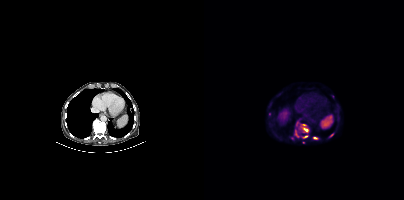
Left: CT. Right: PSMA PET, same axial level, [18F]PSMA-1007 tracer. Acquired on Siemens Biograph mCT Flow 20. Slice position z = -71 mm. PET matrix 200×200, 4.1 mm in-plane voxel size.
Coordinates are pixels of the whole 404×200 image, on the PET (right) panel. PSMA-avid tumor lesion bounding boxes (partial; 3 more foci not listed):
| # | x0 | y0 | x1 | y1 |
|---|---|---|---|---|
| 1 | 302 | 127 | 308 | 132 |
| 2 | 330 | 133 | 333 | 137 |
Small PSMA-avid foci (2 to 4 PET voxels across) near (center x, center y): (297, 136); (295, 131); (305, 136); (269, 114); (300, 132); (315, 137); (303, 124).